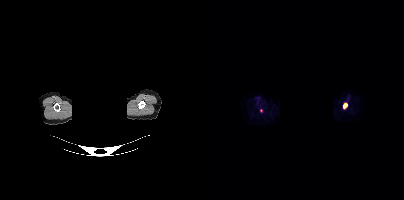
Coordinates are pixels of the whole 404×200 image, on the PET (right) panel. (showing 1 of 2 foci) PSMA-avid tumor lesion bounding box (x1, y1, x2, y2): x1=343 y1=103 x2=347 y2=108. Paired axial CT (left) and PSMA PET (right), [18F]PSMA-1007 tracer. Acquired on Siemens Biograph mCT Flow 20. Slice position z = -320 mm. PET matrix 200×200, 4.1 mm in-plane voxel size. Head region blanked for anonymization (face removed).